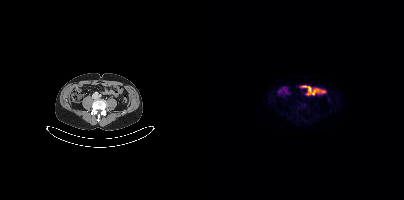
{"modality":"PSMA PET/CT","view":"axial","tracer":"[18F]PSMA-1007","image_size":[404,200],"boxes_on":"pet_panel","coord_format":"x0,y0,x1,y1","psma_avid_lesions":false}